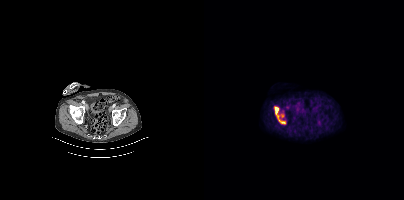
{"image_size":[404,200],"boxes_on":"pet_panel","coord_format":"x0,y0,x1,y1","partial":true,"lesion_bboxes":[[274,106,286,124]],"modality":"PSMA PET/CT","view":"axial","tracer":"18F-PSMA"}